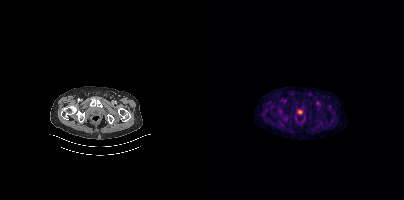
Paired axial CT (left) and PSMA PET (right), 18F tracer. Acquired on Siemens Biograph mCT Flow 20. No PSMA-avid tumor lesions on this slice.